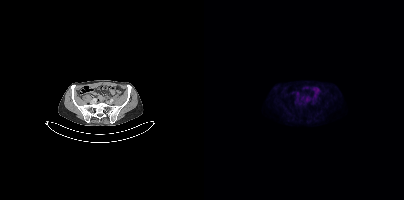
- Paired axial CT (left) and PSMA PET (right), 18F-PSMA tracer
- acquired on Siemens Biograph mCT Flow 20
- slice 117 of 448
Findings: No PSMA-avid tumor lesions on this slice.